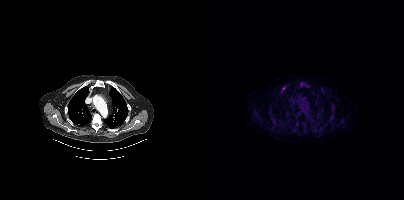
Two-panel axial: CT | PSMA PET, 18F-PSMA tracer. Acquired on Siemens Biograph mCT Flow 20. Slice 350 of 454. Coordinates are pixels of the whole 404×200 image, on the PET (right) panel. PSMA-avid tumor lesion bounding box (x0, y0)-(x1, y1): (282, 87)-(285, 91).